Two-panel axial: CT | PSMA PET, [18F]PSMA-1007 tracer. Acquired on Siemens Biograph mCT Flow 20. PET matrix 200×200, 4.1 mm in-plane voxel size.
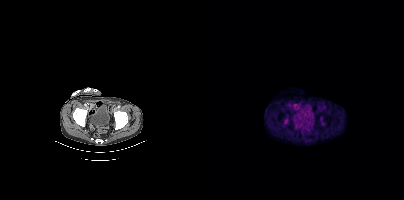
Coordinates are pixels of the whole 404×200 image, on the PET (right) panel. PSMA-avid tumor lesion bounding box (x0, y0)-(x1, y1): (284, 119)-(287, 123). Small PSMA-avid foci (2 to 4 PET voxels across) near (center x, center y): (321, 118); (323, 123).